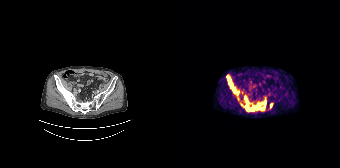
Findings: Coordinates are pixels of the whole 340×168 image, on the PET (right) panel. (showing 5 of 6 foci) PSMA-avid tumor lesion bounding boxes (x1, y1, x2, y2): x1=227 y1=76 x2=235 y2=91 | x1=245 y1=99 x2=253 y2=111 | x1=257 y1=103 x2=264 y2=110 | x1=264 y1=100 x2=265 y2=104. Small PSMA-avid focus (2 to 4 PET voxels across) near (center x, center y): (271, 105).
- Two-panel axial: CT | PSMA PET, [68Ga]Ga-PSMA-11 tracer
- acquired on Siemens Biograph 64-4R TruePoint